Left: CT. Right: PSMA PET, same axial level, 18F-PSMA tracer. PET matrix 200×200, 4.1 mm in-plane voxel size.
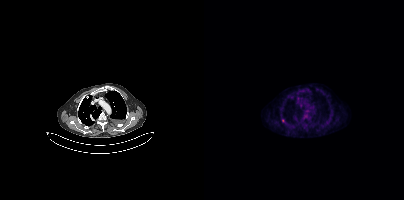
Coordinates are pixels of the whole 404×200 image, on the PET (right) panel. Small PSMA-avid focus (2 to 4 PET voxels across) near (center x, center y): (283, 120).